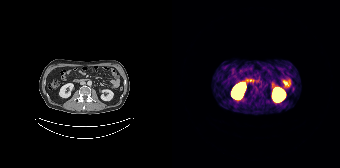
Negative for PSMA-avid disease on this slice.